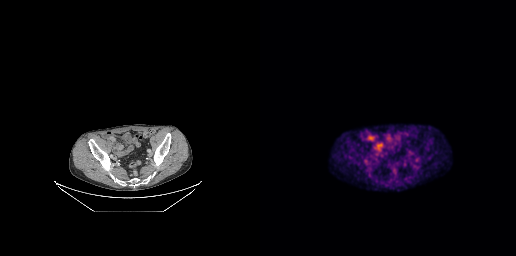
Findings: Coordinates are pixels of the whole 516×256 image, on the PET (right) panel. Small PSMA-avid focus (2 to 4 PET voxels across) near (center x, center y): (404, 164).
Technique: Two-panel axial: CT | PSMA PET, 18F tracer. acquired on GE Discovery 690. slice 89 of 263. PET matrix 256×256, 2.7 mm in-plane voxel size.